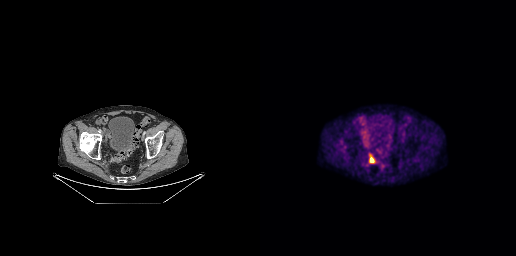
Coordinates are pixels of the whole 516×256 image, on the PET (right) panel. PSMA-avid tumor lesion bounding box (x0,y0,x1,y1): [370,156,374,162].